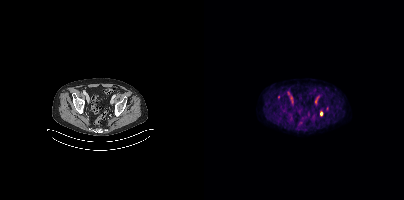
{"modality":"PSMA PET/CT","view":"axial","tracer":"18F","image_size":[404,200],"boxes_on":"pet_panel","coord_format":"x0,y0,x1,y1","lesion_bboxes":[[320,111,322,115]],"small_foci_centers":[[278,96]]}